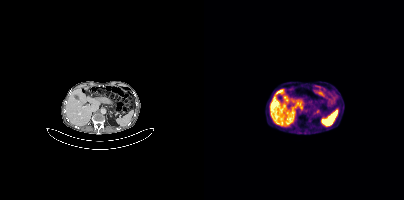
Coordinates are pixels of the whole 404×200 image, on the PET (right) panel. Small PSMA-avid focus (2 to 4 PET voxels across) near (center x, center y): (317, 111).